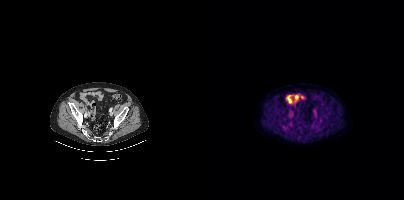
Technique: Two-panel axial: CT | PSMA PET, 18F-PSMA tracer. PET matrix 200×200, 4.1 mm in-plane voxel size.
Findings: This slice has no annotated PSMA-avid lesion.